Two-panel axial: CT | PSMA PET, 18F-PSMA tracer. Slice position z = -712 mm.
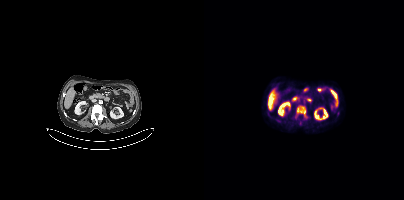
Coordinates are pixels of the whole 404×200 image, on the PET (right) panel. PSMA-avid tumor lesion bounding boxes:
| # | x0 | y0 | x1 | y1 |
|---|---|---|---|---|
| 1 | 296 | 105 | 307 | 118 |